- Two-panel axial: CT | PSMA PET, 68Ga tracer
- PET matrix 200×200, 4.1 mm in-plane voxel size
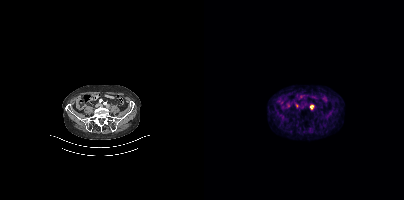
Findings: Coordinates are pixels of the whole 404×200 image, on the PET (right) panel. (showing 1 of 2 foci) Small PSMA-avid focus (2 to 4 PET voxels across) near (center x, center y): (311, 106).